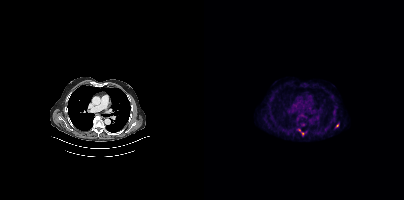
modality: PSMA PET/CT | tracer: 18F-PSMA | view: axial
Coordinates are pixels of the whole 404×200 image, on the PET (right) panel. Small PSMA-avid foci (2 to 4 PET voxels across) near (center x, center y): (337, 125) (299, 129) (302, 133).